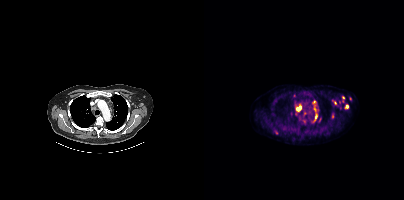
{"modality":"PSMA PET/CT","view":"axial","tracer":"18F","image_size":[404,200],"boxes_on":"pet_panel","coord_format":"x0,y0,x1,y1","partial":true,"lesion_bboxes":[[295,106,301,115],[315,114,317,120],[332,114,333,118],[334,101,337,106]],"small_foci_centers":[[314,101],[346,106],[304,113],[294,95],[304,121],[313,121],[342,97],[350,98],[276,132]]}